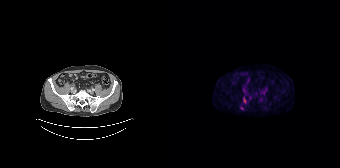
Left: CT. Right: PSMA PET, same axial level, 18F-PSMA tracer. Acquired on Siemens Biograph 64-4R TruePoint.
Coordinates are pixels of the whole 340×168 image, on the PET (right) panel. PSMA-avid tumor lesion bounding boxes (partial; 1 more focus not listed):
| # | x0 | y0 | x1 | y1 |
|---|---|---|---|---|
| 1 | 243 | 97 | 246 | 103 |
Small PSMA-avid foci (2 to 4 PET voxels across) near (center x, center y): (263, 92); (242, 108).